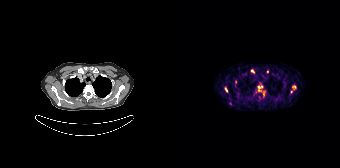
Coordinates are pixels of the whole 340×168 image, on the PET (right) panel. PSMA-avid tumor lesion bounding boxes:
| # | x0 | y0 | x1 | y1 |
|---|---|---|---|---|
| 1 | 290 | 83 | 296 | 93 |
| 2 | 258 | 85 | 262 | 91 |
| 3 | 224 | 87 | 227 | 92 |
| 4 | 251 | 69 | 254 | 73 |
| 5 | 263 | 91 | 264 | 95 |
| 6 | 284 | 82 | 285 | 86 |
Small PSMA-avid foci (2 to 4 PET voxels across) near (center x, center y): (267, 71); (235, 81); (230, 103).
Left: CT. Right: PSMA PET, same axial level, [68Ga]Ga-PSMA-11 tracer. PET matrix 168×168, 4.1 mm in-plane voxel size.